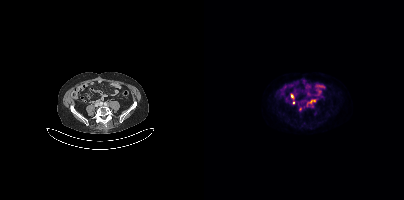
Coordinates are pixels of the whole 404×200 image, on the PET (right) panel. PSMA-avid tumor lesion bounding boxes:
| # | x0 | y0 | x1 | y1 |
|---|---|---|---|---|
| 1 | 311 | 99 | 315 | 101 |
Small PSMA-avid foci (2 to 4 PET voxels across) near (center x, center y): (292, 95); (300, 109); (293, 102).
Left: CT. Right: PSMA PET, same axial level, 18F tracer. Acquired on Siemens Biograph mCT Flow 20. Slice 129 of 395.